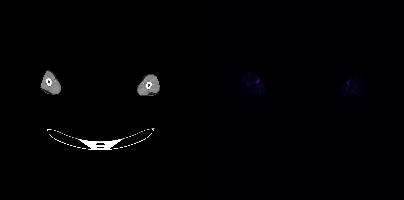
This slice has no annotated PSMA-avid lesion. Privacy masking over the head, with the pixels inside a rectangle set to black. Two-panel axial: CT | PSMA PET, [18F]PSMA-1007 tracer. Acquired on Siemens Biograph mCT Flow 20. Slice position z = -776 mm.